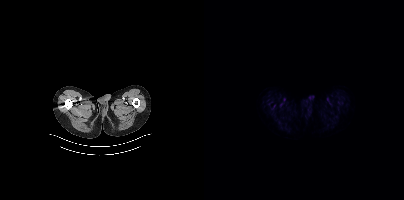
{"modality":"PSMA PET/CT","view":"axial","tracer":"18F","image_size":[404,200],"boxes_on":"pet_panel","coord_format":"x0,y0,x1,y1","psma_avid_lesions":false}